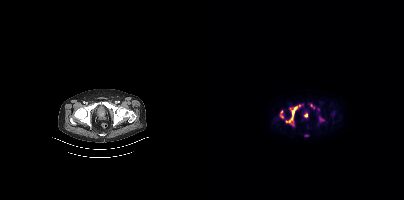
Findings: Coordinates are pixels of the whole 404×200 image, on the PET (right) panel. (showing 6 of 7 foci) PSMA-avid tumor lesion bounding boxes (x0, y0)-(x1, y1): (289, 107)-(296, 122) | (310, 104)-(314, 108). Small PSMA-avid foci (2 to 4 PET voxels across) near (center x, center y): (305, 115) | (321, 119) | (286, 121) | (281, 111).
- Left: CT. Right: PSMA PET, same axial level, [18F]PSMA-1007 tracer
- slice 43 of 367